Paired axial CT (left) and PSMA PET (right), 68Ga-PSMA tracer. The face region was removed for patient privacy by blanking a rectangle over the head.
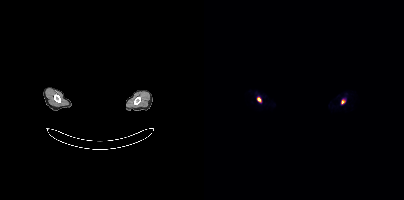
Coordinates are pixels of the whole 404×200 image, on the PET (right) panel. PSMA-avid tumor lesion bounding boxes:
| # | x0 | y0 | x1 | y1 |
|---|---|---|---|---|
| 1 | 257 | 97 | 260 | 101 |
Small PSMA-avid focus (2 to 4 PET voxels across) near (center x, center y): (342, 101).